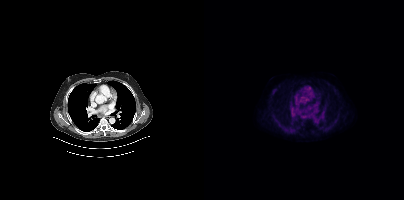
modality: PSMA PET/CT | tracer: [18F]PSMA-1007 | view: axial
This slice has no annotated PSMA-avid lesion.